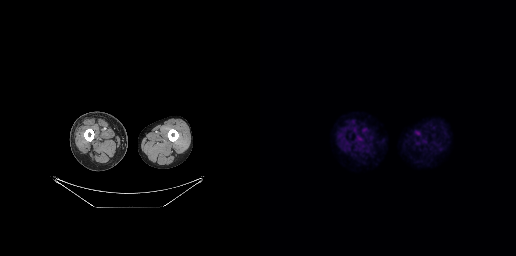
{"modality":"PSMA PET/CT","view":"axial","tracer":"18F-PSMA","image_size":[516,256],"boxes_on":"pet_panel","coord_format":"x0,y0,x1,y1","psma_avid_lesions":false}